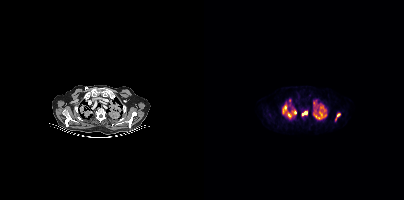
Left: CT. Right: PSMA PET, same axial level, [18F]PSMA-1007 tracer. Slice position z = -445 mm. PET matrix 200×200, 4.1 mm in-plane voxel size. Coordinates are pixels of the whole 404×200 image, on the PET (right) panel. PSMA-avid tumor lesion bounding boxes (x0,y0,x1,y1): [313,104,326,119] [283,103,287,113] [302,111,307,115] [287,112,291,117] [292,110,296,114]. Small PSMA-avid foci (2 to 4 PET voxels across) near (center x, center y): (314, 101) (338, 114) (317, 106).